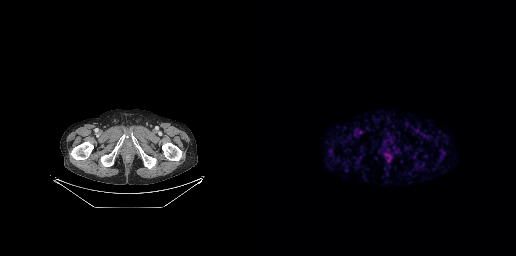
{"modality":"PSMA PET/CT","view":"axial","tracer":"68Ga","image_size":[516,256],"boxes_on":"pet_panel","coord_format":"x0,y0,x1,y1","psma_avid_lesions":false}